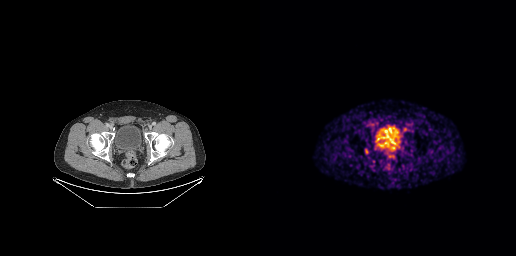
Coordinates are pixels of the whole 516×256 image, on the PET (right) panel. PSMA-avid tumor lesion bounding box (x0, y0)-(x1, y1): (365, 148)-(368, 154).